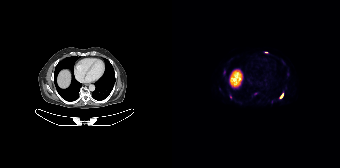
Left: CT. Right: PSMA PET, same axial level, 18F-PSMA tracer. Acquired on Siemens Biograph 64-4R TruePoint. Coordinates are pixels of the whole 340×168 image, on the PET (right) panel. (showing 4 of 5 foci) PSMA-avid tumor lesion bounding boxes (x1, y1, x2, y2): x1=280 y1=93 x2=283 y2=98 | x1=223 y1=70 x2=225 y2=74. Small PSMA-avid foci (2 to 4 PET voxels across) near (center x, center y): (266, 52) | (230, 97).